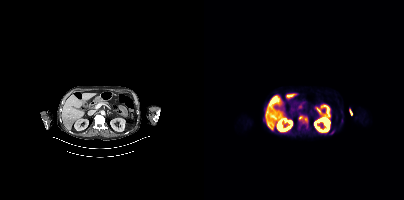
Left: CT. Right: PSMA PET, same axial level, [18F]PSMA-1007 tracer.
Coordinates are pixels of the whole 404×200 image, on the PET (right) panel. PSMA-avid tumor lesion bounding boxes:
| # | x0 | y0 | x1 | y1 |
|---|---|---|---|---|
| 1 | 298 | 115 | 308 | 126 |
Small PSMA-avid focus (2 to 4 PET voxels across) near (center x, center y): (332, 132).